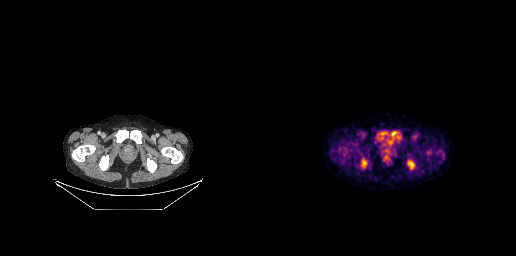
Coordinates are pixels of the whole 516×256 image, on the PET (right) panel. PSMA-avid tumor lesion bounding boxes (x0,y0,x1,y1): [407,160,414,166] [362,162,366,167].